The face region was removed for patient privacy by blanking a rectangle over the head. Left: CT. Right: PSMA PET, same axial level, 18F-PSMA tracer. Slice position z = -884 mm. PET matrix 200×200, 4.1 mm in-plane voxel size.
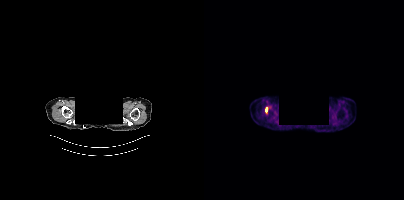
Coordinates are pixels of the whole 404×200 image, on the PET (right) panel. Small PSMA-avid focus (2 to 4 PET voxels across) near (center x, center y): (266, 109).